Technique: Paired axial CT (left) and PSMA PET (right), 18F tracer. acquired on Siemens Biograph mCT Flow 20.
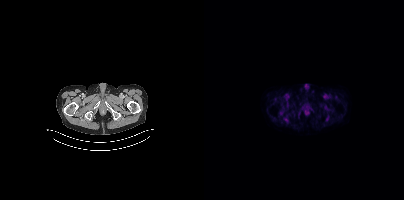
Findings: No tumor lesions annotated on this slice.